- Left: CT. Right: PSMA PET, same axial level, 18F tracer
- PET matrix 200×200, 4.1 mm in-plane voxel size
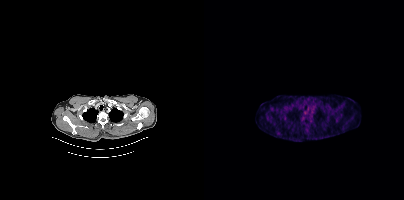
Findings: No PSMA-avid tumor lesions on this slice.